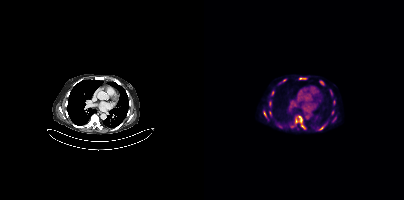
{"modality":"PSMA PET/CT","view":"axial","tracer":"18F","image_size":[404,200],"boxes_on":"pet_panel","coord_format":"x0,y0,x1,y1","partial":true,"lesion_bboxes":[[295,117,305,128],[319,81,324,85],[319,125,324,130],[299,78,306,79],[271,91,273,95],[330,90,332,94],[264,112,266,116]],"small_foci_centers":[[270,103],[284,80],[332,112]]}